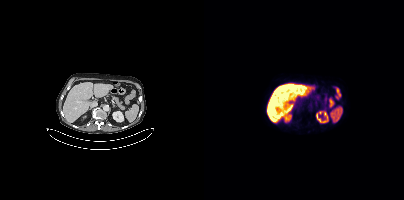
This slice has no annotated PSMA-avid lesion.